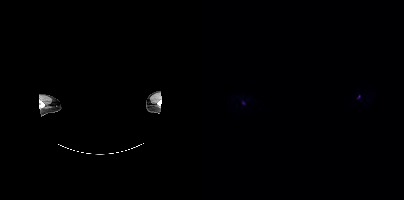
The head region is masked for de-identification.
Coordinates are pixels of the whole 404×200 image, on the PET (right) panel. PSMA-avid tumor lesion bounding box (x0,y0,x1,y1): [241,100,245,105]. Small PSMA-avid focus (2 to 4 PET voxels across) near (center x, center y): (358, 96).